modality: PSMA PET/CT | tracer: 18F-PSMA | view: axial
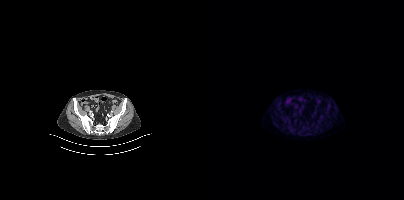
No tumor lesions annotated on this slice.